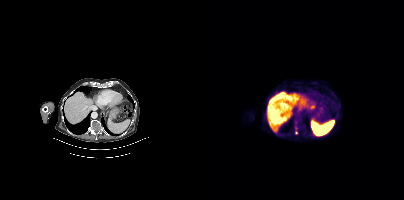
modality: PSMA PET/CT | tracer: [18F]PSMA-1007 | view: axial
Coordinates are pixels of the whole 404×200 image, on the PET (right) panel. (showing 1 of 2 foci) Small PSMA-avid focus (2 to 4 PET voxels across) near (center x, center y): (296, 132).